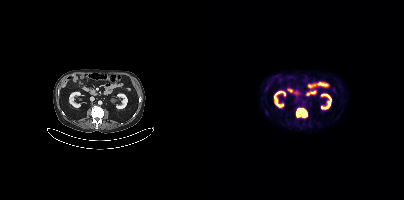
modality: PSMA PET/CT | tracer: 18F-PSMA | view: axial | PET matrix: 200×200
Coordinates are pixels of the whole 404×200 image, on the PET (right) panel. PSMA-avid tumor lesion bounding box (x0,y0,x1,y1): [296,108,307,117].